Technique: Two-panel axial: CT | PSMA PET, 18F-PSMA tracer. acquired on Siemens Biograph mCT Flow 20. PET matrix 200×200, 4.1 mm in-plane voxel size.
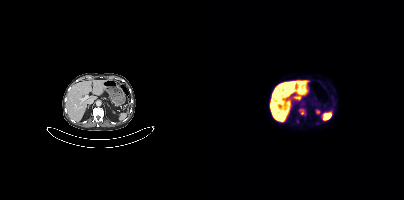
Findings: Coordinates are pixels of the whole 404×200 image, on the PET (right) panel. PSMA-avid tumor lesion bounding box (x0,y0,x1,y1): [300,111,305,115].